- Two-panel axial: CT | PSMA PET, 18F tracer
- acquired on Siemens Biograph mCT Flow 20
- PET matrix 200×200, 4.1 mm in-plane voxel size
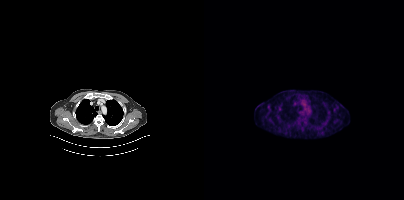
Findings: Only PSMA-avid lesion pieces thinner than 2 PET voxels on this slice (not listed).